Technique: Two-panel axial: CT | PSMA PET, 18F-PSMA tracer. PET matrix 168×168, 4.1 mm in-plane voxel size.
Note: The face region was removed for patient privacy by blanking a rectangle over the head.
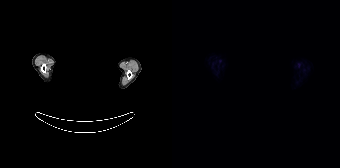
Findings: This slice has no annotated PSMA-avid lesion.